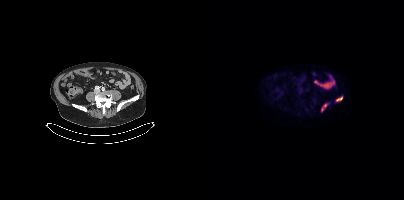
Coordinates are pixels of the whole 404×200 image, on the PET (right) panel. PSMA-avid tumor lesion bounding boxes (x1, y1, x2, y2): x1=321 y1=103 x2=327 y2=111 / x1=335 y1=96 x2=342 y2=101.